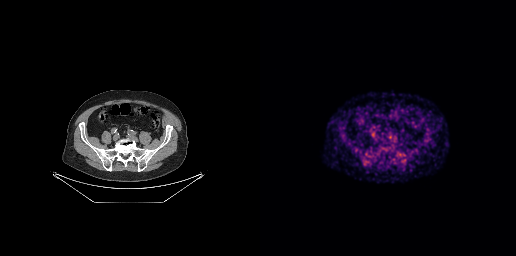
This slice has no annotated PSMA-avid lesion.
modality: PSMA PET/CT | tracer: 68Ga-PSMA | view: axial | PET matrix: 256×256